- Paired axial CT (left) and PSMA PET (right), 18F-PSMA tracer
- slice position z = -1307 mm
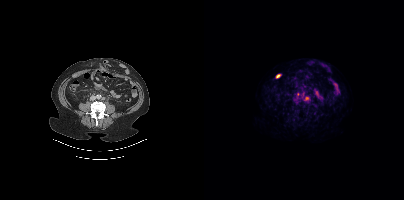
Findings: Coordinates are pixels of the whole 404×200 image, on the PET (right) panel. PSMA-avid tumor lesion bounding box (x1, y1, x2, y2): x1=302 y1=91 x2=304 y2=95. Small PSMA-avid focus (2 to 4 PET voxels across) near (center x, center y): (298, 94).